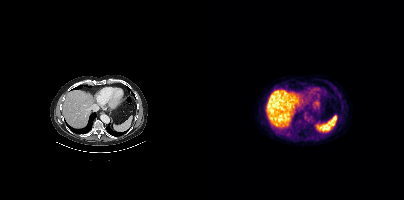
Findings: This slice has no annotated PSMA-avid lesion.
Technique: Paired axial CT (left) and PSMA PET (right), [18F]PSMA-1007 tracer. acquired on Siemens Biograph mCT Flow 20. PET matrix 200×200, 4.1 mm in-plane voxel size.